redaction: privacy mask over head | modality: PSMA PET/CT | tracer: [18F]PSMA-1007 | view: axial
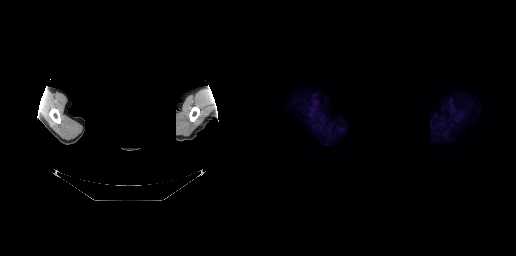
No tumor lesions annotated on this slice.